Paired axial CT (left) and PSMA PET (right), [18F]PSMA-1007 tracer. Acquired on Siemens Biograph mCT Flow 20. PET matrix 200×200, 4.1 mm in-plane voxel size.
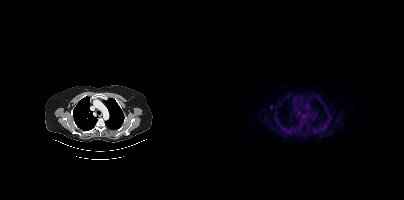
Coordinates are pixels of the whole 404×200 image, on the PET (right) panel. Small PSMA-avid focus (2 to 4 PET voxels across) near (center x, center y): (271, 106).